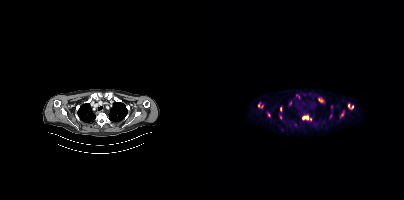
Coordinates are pixels of the whole 404×200 image, on the PET (right) panel. PSMA-avid tumor lesion bounding boxes (partial; 6 more foci not listed):
| # | x0 | y0 | x1 | y1 |
|---|---|---|---|---|
| 1 | 348 | 103 | 353 | 109 |
| 2 | 318 | 98 | 323 | 102 |
| 3 | 302 | 116 | 308 | 119 |
| 4 | 289 | 101 | 291 | 105 |
| 5 | 341 | 112 | 343 | 116 |
Small PSMA-avid foci (2 to 4 PET voxels across) near (center x, center y): (280, 116); (258, 104); (280, 108); (268, 115).
Paired axial CT (left) and PSMA PET (right), 18F tracer. Slice 290 of 401.